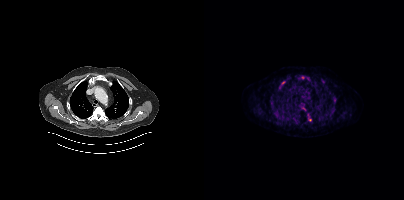
Technique: Left: CT. Right: PSMA PET, same axial level, 18F tracer. slice position z = -298 mm.
Findings: Coordinates are pixels of the whole 404×200 image, on the PET (right) panel. (showing 12 of 13 foci) PSMA-avid tumor lesion bounding boxes (x1, y1, x2, y2): x1=289 y1=114 x2=296 y2=121 / x1=328 y1=111 x2=333 y2=117 / x1=275 y1=112 x2=280 y2=117 / x1=279 y1=81 x2=285 y2=89 / x1=301 y1=75 x2=307 y2=79 / x1=321 y1=79 x2=325 y2=83 / x1=333 y1=99 x2=336 y2=103 / x1=270 y1=101 x2=273 y2=105. Small PSMA-avid foci (2 to 4 PET voxels across) near (center x, center y): (303, 108) / (345, 114) / (309, 119) / (305, 121).